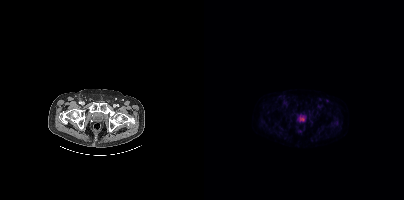
{"modality":"PSMA PET/CT","view":"axial","tracer":"18F-PSMA","image_size":[404,200],"boxes_on":"pet_panel","coord_format":"x0,y0,x1,y1","partial":true,"lesion_bboxes":[]}